Two-panel axial: CT | PSMA PET, 68Ga tracer. Acquired on GE Discovery 690. Slice 75 of 263. PET matrix 256×256, 2.7 mm in-plane voxel size.
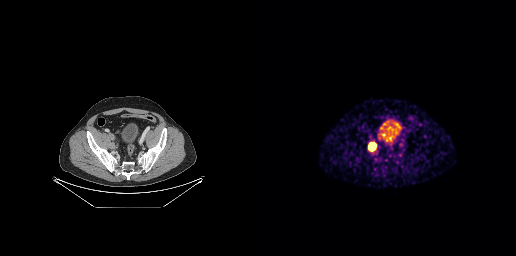
Coordinates are pixels of the whole 516×256 image, on the PET (right) panel. PSMA-avid tumor lesion bounding boxes:
| # | x0 | y0 | x1 | y1 |
|---|---|---|---|---|
| 1 | 368 | 142 | 376 | 151 |